Technique: Left: CT. Right: PSMA PET, same axial level, [68Ga]Ga-PSMA-11 tracer.
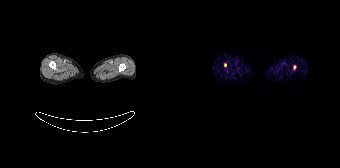
Findings: Coordinates are pixels of the whole 340×168 image, on the PET (right) panel. Small PSMA-avid foci (2 to 4 PET voxels across) near (center x, center y): (225, 65) / (294, 67).